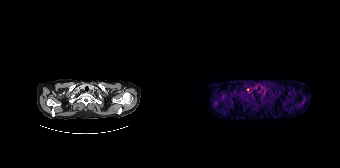
Coordinates are pixels of the whole 340×168 image, on the PET (right) panel. Small PSMA-avid focus (2 to 4 PET voxels across) near (center x, center y): (247, 89).